modality: PSMA PET/CT | tracer: 18F | view: axial
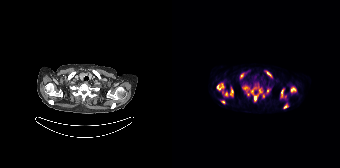
Coordinates are pixels of the whole 340×168 image, on the PET (right) panel. PSMA-avid tumor lesion bounding boxes (x1, y1, x2, y2): x1=242 y1=85 x2=263 y2=101; x1=216 y1=83 x2=224 y2=90; x1=290 y1=86 x2=296 y2=92; x1=280 y1=88 x2=284 y2=98; x1=230 y1=87 x2=233 y2=96; x1=240 y1=73 x2=244 y2=78; x1=266 y1=71 x2=271 y2=76; x1=283 y1=104 x2=288 y2=108; x1=266 y1=88 x2=270 y2=93; x1=225 y1=92 x2=227 y2=96. Small PSMA-avid foci (2 to 4 PET voxels across) near (center x, center y): (222, 102); (263, 95); (285, 96); (222, 91).